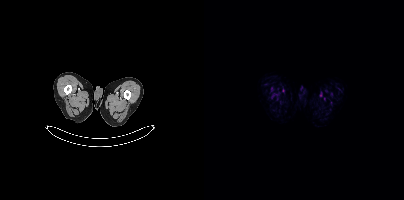
No tumor lesions annotated on this slice.